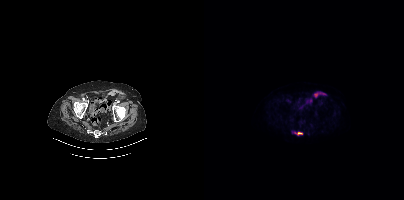
Findings: Coordinates are pixels of the whole 404×200 image, on the PET (right) panel. PSMA-avid tumor lesion bounding box (x0,y0,x1,y1): [293,131,303,135].
- Paired axial CT (left) and PSMA PET (right), 18F-PSMA tracer
- slice position z = -900 mm
- PET matrix 200×200, 4.1 mm in-plane voxel size